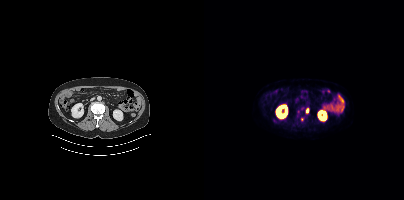
Coordinates are pixels of the whole 404×200 image, on the PET (right) panel. (showing 1 of 2 foci) Small PSMA-avid focus (2 to 4 PET voxels across) near (center x, center y): (307, 110).